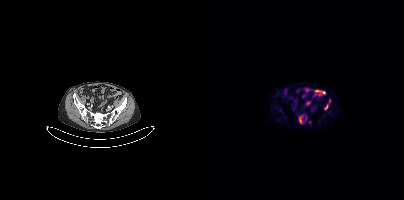
Coordinates are pixels of the whole 404×200 image, on the PET (right) panel. (showing 2 of 3 foci) PSMA-avid tumor lesion bounding box (x1, y1, x2, y2): x1=298 y1=117 x2=306 y2=123. Small PSMA-avid focus (2 to 4 PET voxels across) near (center x, center y): (327, 106).